Two-panel axial: CT | PSMA PET, [18F]PSMA-1007 tracer. Slice 116 of 263. PET matrix 256×256, 2.7 mm in-plane voxel size.
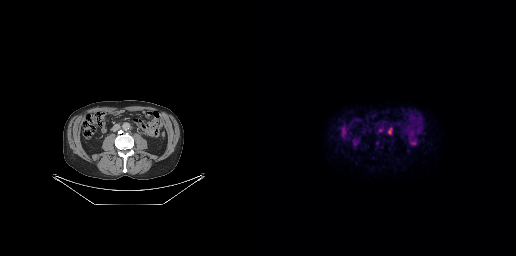
Coordinates are pixels of the whole 516×256 image, on the PET (right) panel. PSMA-avid tumor lesion bounding box (x1, y1, x2, y2): x1=388 y1=128 x2=391 y2=133.